Left: CT. Right: PSMA PET, same axial level, 68Ga tracer. Acquired on GE Discovery 690. PET matrix 256×256, 2.7 mm in-plane voxel size.
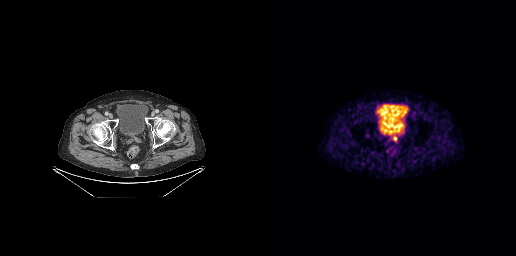
Coordinates are pixels of the whole 516×256 image, on the PET (right) panel. Small PSMA-avid focus (2 to 4 PET voxels across) near (center x, center y): (394, 137).